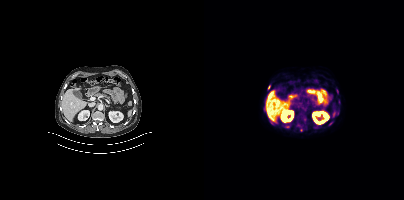
Left: CT. Right: PSMA PET, same axial level, 18F-PSMA tracer. Slice 215 of 429. PET matrix 200×200, 4.1 mm in-plane voxel size. Coordinates are pixels of the whole 404×200 image, on the PET (right) panel. (showing 1 of 2 foci) Small PSMA-avid focus (2 to 4 PET voxels across) near (center x, center y): (269, 87).